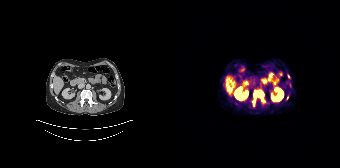
{"modality":"PSMA PET/CT","view":"axial","tracer":"[68Ga]Ga-PSMA-11","image_size":[340,168],"boxes_on":"pet_panel","coord_format":"x0,y0,x1,y1","partial":true,"lesion_bboxes":[[253,89,264,105]],"small_foci_centers":[[287,97],[288,77]]}